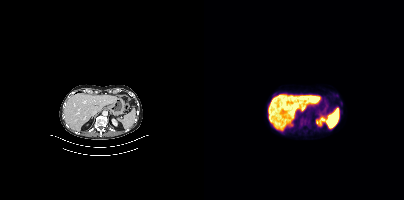
{"image_size":[404,200],"boxes_on":"pet_panel","coord_format":"x0,y0,x1,y1","psma_avid_lesions":false,"modality":"PSMA PET/CT","view":"axial","tracer":"18F"}